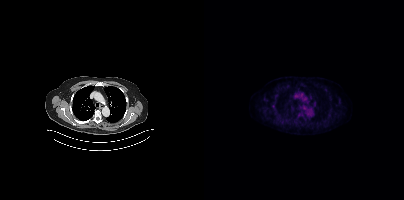
modality: PSMA PET/CT | tracer: [18F]PSMA-1007 | view: axial | PET matrix: 200×200
No PSMA-avid tumor lesions on this slice.